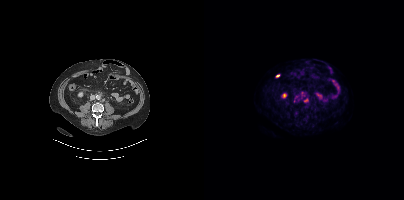
Coordinates are pixels of the whole 404×200 image, on the PET (right) panel. PSMA-avid tumor lesion bounding boxes (x1, y1, x2, y2): x1=301 y1=92 x2=305 y2=96; x1=304 y1=98 x2=308 y2=102. Small PSMA-avid foci (2 to 4 PET voxels across) near (center x, center y): (294, 101); (299, 100).
modality: PSMA PET/CT | tracer: 18F | view: axial | PET matrix: 200×200